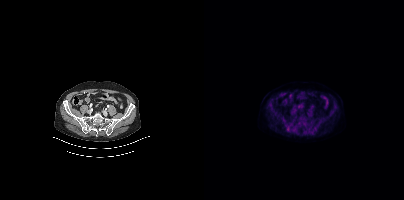
Coordinates are pixels of the whole 404×200 image, on the PET (right) panel. PSMA-avid tumor lesion bounding box (x1, y1, x2, y2): x1=287 y1=126 x2=291 y2=131.